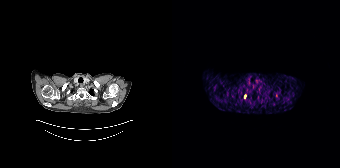
Coordinates are pixels of the whole 340×168 image, on the PET (right) panel. Small PSMA-avid focus (2 to 4 PET voxels across) near (center x, center y): (244, 96).